A rectangle over the head was blacked out to remove identifiable facial features. Paired axial CT (left) and PSMA PET (right), [18F]PSMA-1007 tracer.
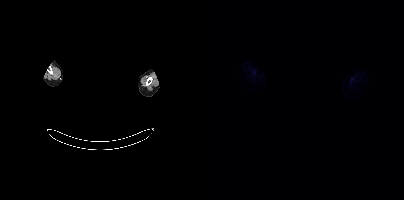
No PSMA-avid tumor lesions on this slice.